- Left: CT. Right: PSMA PET, same axial level, 68Ga-PSMA tracer
- PET matrix 168×168, 4.1 mm in-plane voxel size
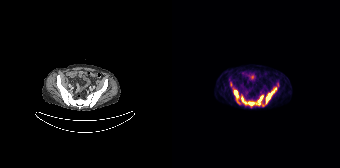
Findings: Coordinates are pixels of the whole 340×168 image, on the PET (right) panel. (showing 5 of 6 foci) PSMA-avid tumor lesion bounding boxes (x0,y0,x1,y1): [241,94,263,105] [262,87,276,105] [235,94,240,103]. Small PSMA-avid foci (2 to 4 PET voxels across) near (center x, center y): (278, 83) (233, 90).